modality: PSMA PET/CT | tracer: 18F | view: axial | PET matrix: 200×200
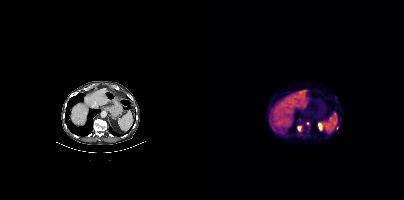
Coordinates are pixels of the whole 404×200 image, on the PET (right) panel. (showing 2 of 3 foci) PSMA-avid tumor lesion bounding box (x1, y1, x2, y2): x1=297 y1=126 x2=300 y2=130. Small PSMA-avid focus (2 to 4 PET voxels across) near (center x, center y): (307, 122).